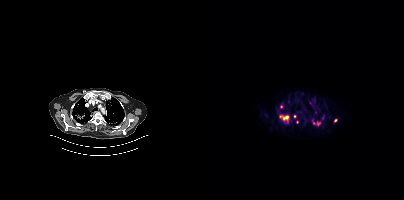
Technique: Two-panel axial: CT | PSMA PET, 18F-PSMA tracer. acquired on Siemens Biograph mCT Flow 20. slice position z = -422 mm.
Findings: Coordinates are pixels of the whole 404×200 image, on the PET (right) panel. (showing 6 of 9 foci) PSMA-avid tumor lesion bounding boxes (x1, y1, x2, y2): x1=279 y1=116 x2=288 y2=122 / x1=313 y1=121 x2=321 y2=126. Small PSMA-avid foci (2 to 4 PET voxels across) near (center x, center y): (281, 106) / (335, 120) / (297, 122) / (295, 116).